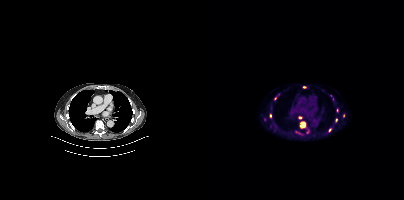
Coordinates are pixels of the whole 404×200 image, on the PET (right) panel. (showing 8 of 11 foci) PSMA-avid tumor lesion bounding box (x0,y0,x1,y1): [300,122,305,127]. Small PSMA-avid foci (2 to 4 PET voxels across) near (center x, center y): (304, 87); (270, 115); (330, 129); (336, 120); (300, 117); (343, 115); (275, 98).